modality: PSMA PET/CT | tracer: [18F]PSMA-1007 | view: axial
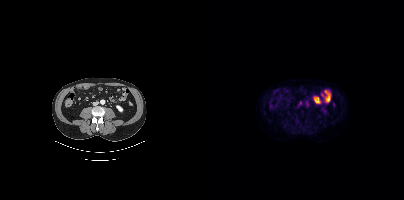
Coordinates are pixels of the whole 404×200 image, on the PET (right) panel. Small PSMA-avid focus (2 to 4 PET voxels across) near (center x, center y): (300, 103).